Left: CT. Right: PSMA PET, same axial level, 18F-PSMA tracer.
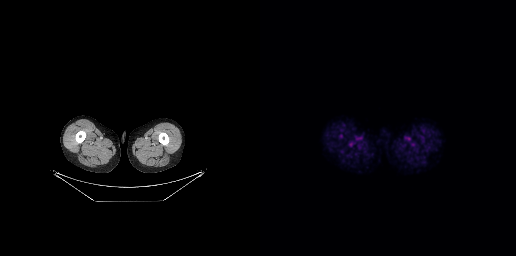
Negative for PSMA-avid disease on this slice.